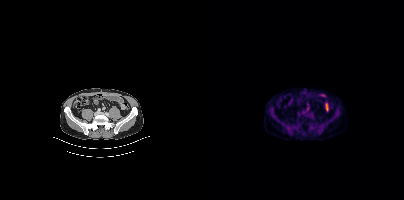
{"modality":"PSMA PET/CT","view":"axial","tracer":"18F","image_size":[404,200],"boxes_on":"pet_panel","coord_format":"x0,y0,x1,y1","psma_avid_lesions":false}